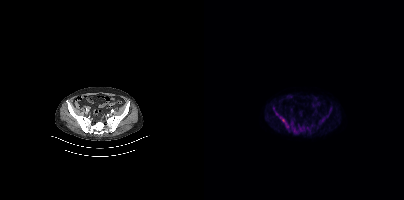
Two-panel axial: CT | PSMA PET, 18F tracer. Acquired on Siemens Biograph mCT Flow 20. Coordinates are pixels of the whole 404×200 image, on the PET (right) panel. (showing 4 of 5 foci) PSMA-avid tumor lesion bounding boxes (x0,y0,x1,y1): [273,109,290,130], [292,122,304,133], [319,108,331,123]. Small PSMA-avid focus (2 to 4 PET voxels across) near (center x, center y): (308, 128).